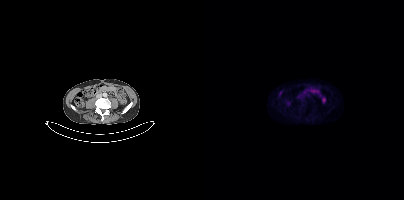
Technique: Left: CT. Right: PSMA PET, same axial level, [18F]PSMA-1007 tracer. slice 147 of 448. PET matrix 200×200, 4.1 mm in-plane voxel size.
Findings: Negative for PSMA-avid disease on this slice.